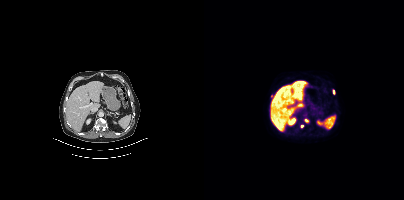
Coordinates are pixels of the whole 404×200 image, on the PET (right) panel. (showing 3 of 4 foci) Small PSMA-avid foci (2 to 4 PET voxels across) near (center x, center y): (306, 120); (333, 91); (301, 125). Two-panel axial: CT | PSMA PET, 18F-PSMA tracer. Acquired on Siemens Biograph mCT Flow 20.